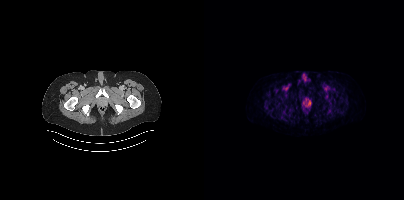
- Two-panel axial: CT | PSMA PET, [18F]PSMA-1007 tracer
- PET matrix 200×200, 4.1 mm in-plane voxel size
Findings: Coordinates are pixels of the whole 404×200 image, on the PET (right) panel. Small PSMA-avid focus (2 to 4 PET voxels across) near (center x, center y): (309, 103).